modality: PSMA PET/CT | tracer: 18F-PSMA | view: axial
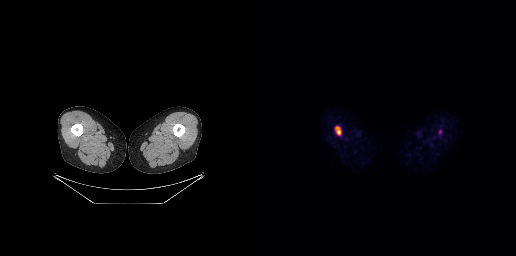
Coordinates are pixels of the whole 516×256 image, on the PET (right) panel. PSMA-avid tumor lesion bounding box (x0, y0)-(x1, y1): (335, 126)-(340, 134).